Paired axial CT (left) and PSMA PET (right), [18F]PSMA-1007 tracer. Acquired on Siemens Biograph mCT Flow 20. PET matrix 200×200, 4.1 mm in-plane voxel size.
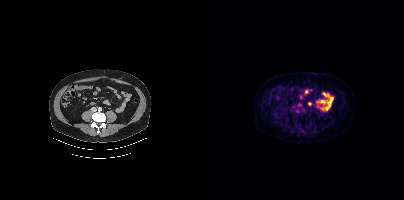
No PSMA-avid tumor lesions on this slice.